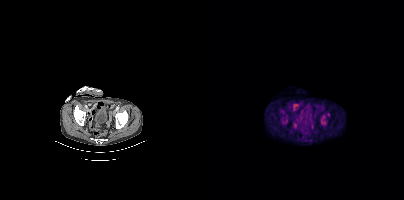
{"modality":"PSMA PET/CT","view":"axial","tracer":"18F-PSMA","image_size":[404,200],"boxes_on":"pet_panel","coord_format":"x0,y0,x1,y1","lesion_bboxes":[[320,115,326,125],[283,119,287,124],[327,112,330,116]]}